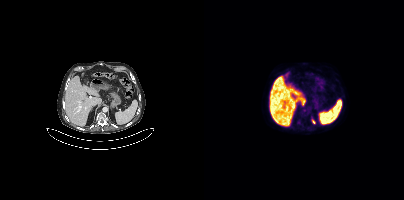
{"modality":"PSMA PET/CT","view":"axial","tracer":"[18F]PSMA-1007","image_size":[404,200],"boxes_on":"pet_panel","coord_format":"x0,y0,x1,y1","lesion_bboxes":[[312,119,315,123]],"small_foci_centers":[[304,110]]}